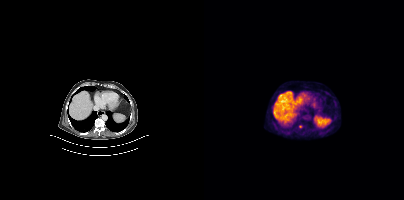
Left: CT. Right: PSMA PET, same axial level, [18F]PSMA-1007 tracer. Slice 238 of 387. Coordinates are pixels of the whole 404×200 image, on the PET (right) panel. Small PSMA-avid focus (2 to 4 PET voxels across) near (center x, center y): (300, 126).